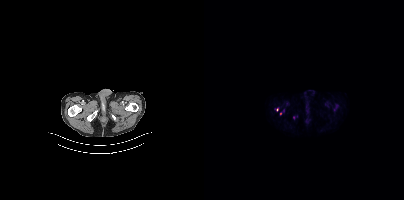
modality: PSMA PET/CT | tracer: [18F]PSMA-1007 | view: axial
Only PSMA-avid lesion pieces thinner than 2 PET voxels on this slice (not listed).